modality: PSMA PET/CT | tracer: 18F | view: axial | de-identification: rectangular block over head set to black
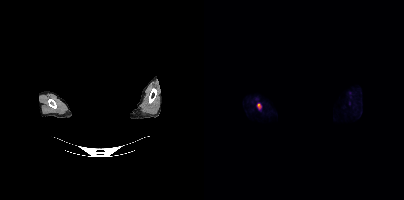
Coordinates are pixels of the whole 404×200 image, on the PET (right) panel. PSMA-avid tumor lesion bounding box (x0,y0,x1,y1): [256,103,261,110].